Technique: Paired axial CT (left) and PSMA PET (right), 68Ga-PSMA tracer. acquired on Siemens Biograph mCT Flow 20. PET matrix 200×200, 4.1 mm in-plane voxel size.
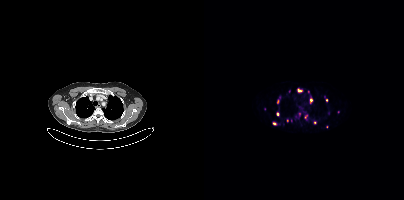
Findings: Coordinates are pixels of the whole 404×200 image, on the PET (right) panel. (showing 15 of 17 foci) PSMA-avid tumor lesion bounding boxes (x0, y0)-(x1, y1): (324, 96)-(327, 101) | (277, 99)-(279, 103). Small PSMA-avid foci (2 to 4 PET voxels across) near (center x, center y): (305, 116) | (299, 90) | (308, 91) | (311, 100) | (315, 122) | (289, 91) | (277, 114) | (287, 120) | (291, 120) | (274, 123) | (264, 108) | (328, 113) | (299, 114).